modality: PSMA PET/CT | tracer: 18F-PSMA | view: axial | PET matrix: 200×200
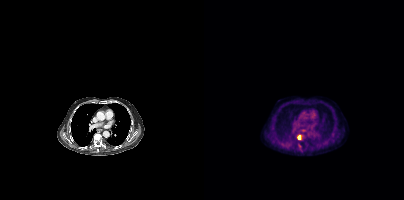
Coordinates are pixels of the whole 404×200 image, on the PET (right) panel. PSMA-avid tumor lesion bounding box (x0,y0,x1,y1): [297,135,301,139]. Small PSMA-avid focus (2 to 4 PET voxels across) near (center x, center y): (300, 145).